modality: PSMA PET/CT | tracer: 18F-PSMA | view: axial
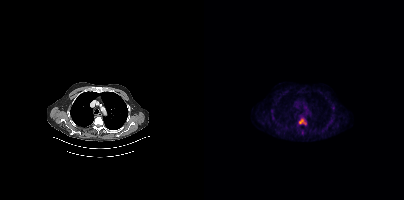
Coordinates are pixels of the whole 404×200 image, on the PET (right) panel. PSMA-avid tumor lesion bounding box (x0,y0,x1,y1): [299,118,306,124].